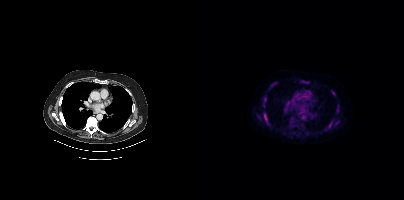
{"image_size":[404,200],"boxes_on":"pet_panel","coord_format":"x0,y0,x1,y1","lesion_bboxes":[[265,115,266,119]],"modality":"PSMA PET/CT","view":"axial","tracer":"18F-PSMA"}